Technique: Left: CT. Right: PSMA PET, same axial level, [18F]PSMA-1007 tracer. PET matrix 200×200, 4.1 mm in-plane voxel size.
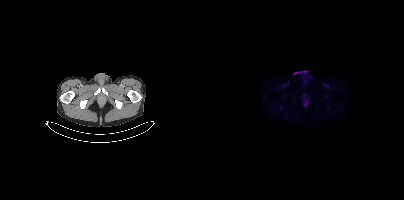
Findings: This slice has no annotated PSMA-avid lesion.